A rectangle over the head was blacked out to remove identifiable facial features.
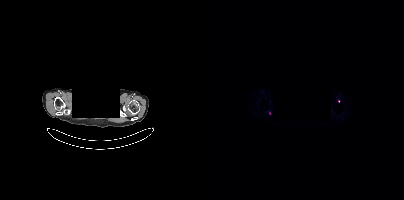
Coordinates are pixels of the whole 404×200 image, on the PET (right) panel. Small PSMA-avid foci (2 to 4 PET voxels across) near (center x, center y): (269, 113) | (338, 101).